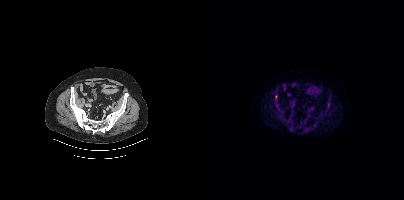
Only PSMA-avid lesion pieces thinner than 2 PET voxels on this slice (not listed).